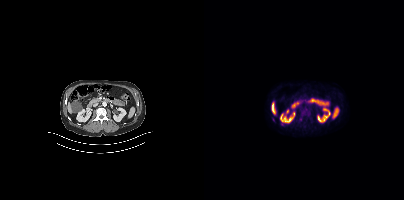
modality: PSMA PET/CT | tracer: 18F | view: axial | PET matrix: 200×200
Only PSMA-avid lesion pieces thinner than 2 PET voxels on this slice (not listed).